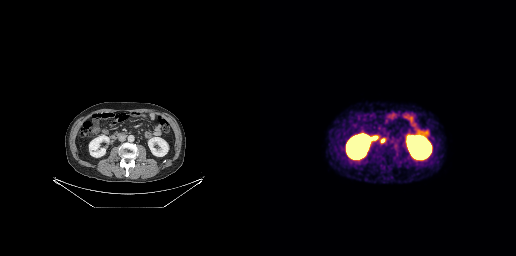
{"image_size":[516,256],"boxes_on":"pet_panel","coord_format":"x0,y0,x1,y1","lesion_bboxes":[[381,138,384,142]],"modality":"PSMA PET/CT","view":"axial","tracer":"68Ga"}